modality: PSMA PET/CT | tracer: 18F | view: axial | PET matrix: 200×200
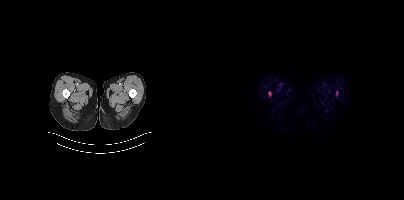
Coordinates are pixels of the whole 404×200 image, on the PET (right) panel. Small PSMA-avid focus (2 to 4 PET voxels across) near (center x, center y): (269, 93).